Paired axial CT (left) and PSMA PET (right), [18F]PSMA-1007 tracer. PET matrix 200×200, 4.1 mm in-plane voxel size.
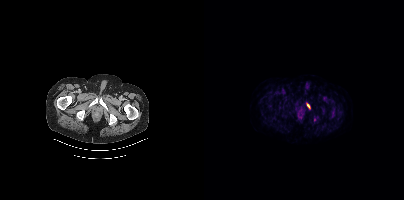
Coordinates are pixels of the whole 404×200 image, on the PET (right) panel. PSMA-avid tumor lesion bounding box (x0, y0)-(x1, y1): (307, 103)-(310, 109). Small PSMA-avid focus (2 to 4 PET voxels across) near (center x, center y): (314, 119).